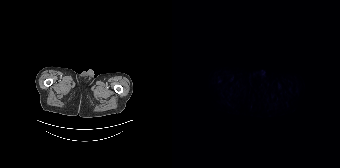
modality: PSMA PET/CT | tracer: 18F-PSMA | view: axial | PET matrix: 168×168
No PSMA-avid tumor lesions on this slice.